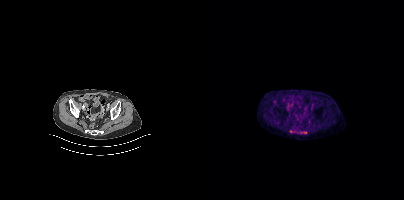
Two-panel axial: CT | PSMA PET, [18F]PSMA-1007 tracer. Slice 95 of 377. Negative for PSMA-avid disease on this slice.